- Left: CT. Right: PSMA PET, same axial level, [18F]PSMA-1007 tracer
- slice position z = -1412 mm
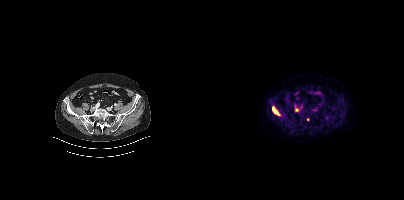
Findings: Coordinates are pixels of the whole 404×200 image, on the PET (right) panel. PSMA-avid tumor lesion bounding box (x1, y1, x2, y2): x1=273 y1=107 x2=278 y2=114. Small PSMA-avid foci (2 to 4 PET voxels across) near (center x, center y): (296, 109); (307, 119).